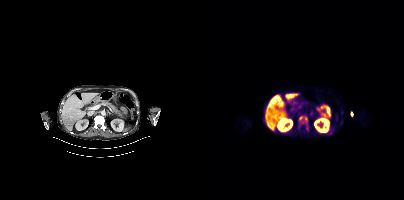
Paired axial CT (left) and PSMA PET (right), 18F tracer. Acquired on Siemens Biograph mCT Flow 20. Slice position z = -1140 mm. PET matrix 200×200, 4.1 mm in-plane voxel size.
Coordinates are pixels of the whole 404×200 image, on the PET (right) panel. PSMA-avid tumor lesion bounding boxes (partial; 1 more focus not listed):
| # | x0 | y0 | x1 | y1 |
|---|---|---|---|---|
| 1 | 299 | 115 | 307 | 124 |